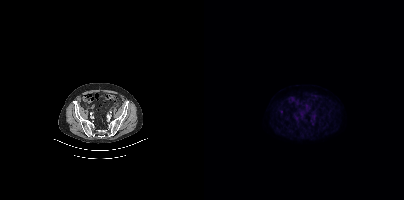
{"modality":"PSMA PET/CT","view":"axial","tracer":"[18F]PSMA-1007","image_size":[404,200],"boxes_on":"pet_panel","coord_format":"x0,y0,x1,y1","partial":true,"lesion_bboxes":[],"small_foci_centers":[[281,111]]}